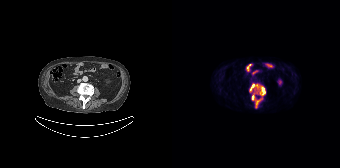
Coordinates are pixels of the whole 340×168 image, on the PET (right) panel. PSMA-avid tumor lesion bounding boxes (x1, y1, x2, y2): x1=249 y1=83 x2=265 y2=95 / x1=252 y1=93 x2=262 y2=107.